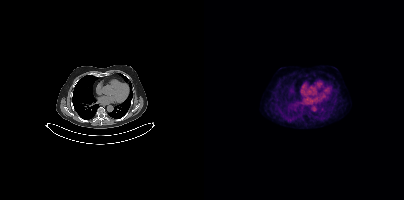
- Paired axial CT (left) and PSMA PET (right), 18F-PSMA tracer
- acquired on Siemens Biograph mCT Flow 20
- PET matrix 200×200, 4.1 mm in-plane voxel size
Findings: Negative for PSMA-avid disease on this slice.